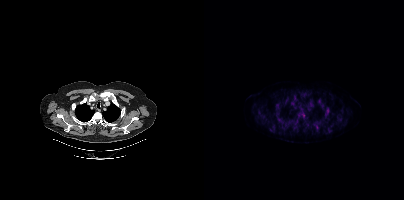
modality: PSMA PET/CT | tracer: 18F | view: axial
Coordinates are pixels of the whole 404×200 image, on the PET (right) panel. PSMA-avid tumor lesion bounding boxes (x1, y1, x2, y2): x1=298 y1=112 x2=305 y2=117 / x1=325 y1=107 x2=329 y2=115 / x1=276 y1=107 x2=279 y2=114 / x1=319 y1=121 x2=323 y2=125 / x1=302 y1=93 x2=306 y2=96. Small PSMA-avid foci (2 to 4 PET voxels across) near (center x, center y): (287, 98) / (279, 119) / (328, 129) / (319, 99) / (286, 103) / (271, 130) / (299, 93) / (316, 127) / (320, 106).